modality: PSMA PET/CT | tracer: 68Ga | view: axial | PET matrix: 256×256
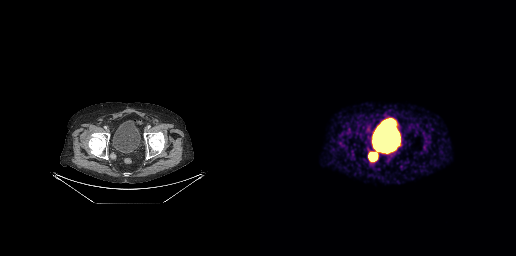
Coordinates are pixels of the whole 516×256 image, on the PET (right) panel. PSMA-avid tumor lesion bounding box (x0, y0)-(x1, y1): (369, 154)-(375, 159).